Technique: Two-panel axial: CT | PSMA PET, 68Ga tracer. acquired on GE Discovery 690.
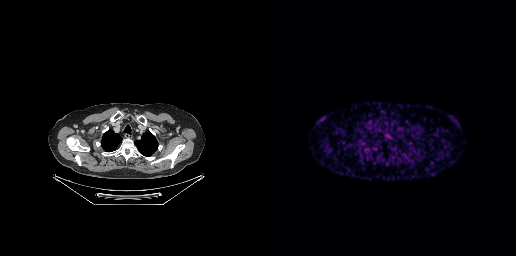
Findings: No tumor lesions annotated on this slice.